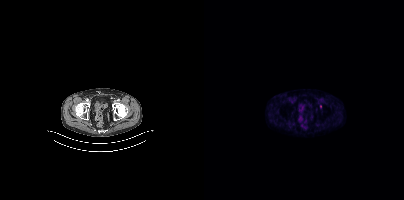
Coordinates are pixels of the whole 404×200 image, on the PET (right) panel. Small PSMA-avid focus (2 to 4 PET voxels across) near (center x, center y): (320, 106).